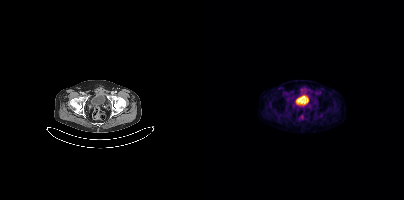
modality: PSMA PET/CT | tracer: 18F | view: axial
Negative for PSMA-avid disease on this slice.